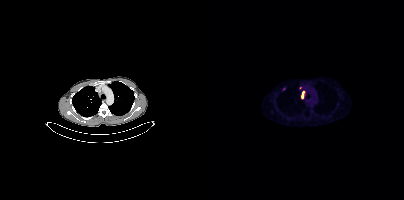
- Paired axial CT (left) and PSMA PET (right), 18F tracer
- slice position z = 28 mm
- PET matrix 200×200, 4.1 mm in-plane voxel size
Findings: Coordinates are pixels of the whole 404×200 image, on the PET (right) panel. PSMA-avid tumor lesion bounding box (x0,y0,x1,y1): [302,92,304,98]. Small PSMA-avid foci (2 to 4 PET voxels across) near (center x, center y): (300, 87); (283, 88).